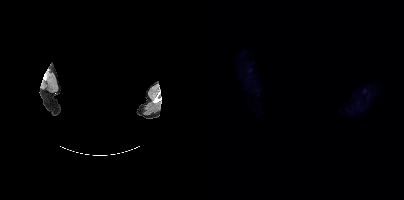
redaction: face masked with black rectangle | modality: PSMA PET/CT | tracer: [18F]PSMA-1007 | view: axial | PET matrix: 200×200
This slice has no annotated PSMA-avid lesion.